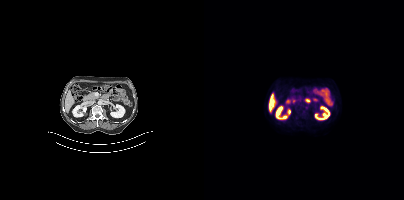
{"modality":"PSMA PET/CT","view":"axial","tracer":"18F","image_size":[404,200],"boxes_on":"pet_panel","coord_format":"x0,y0,x1,y1","psma_avid_lesions":false}